Technique: Left: CT. Right: PSMA PET, same axial level, 18F-PSMA tracer. PET matrix 200×200, 4.1 mm in-plane voxel size.
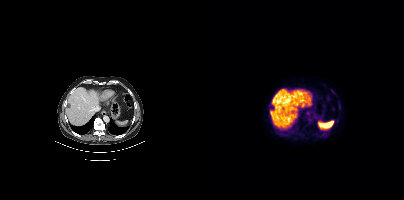
Findings: Negative for PSMA-avid disease on this slice.